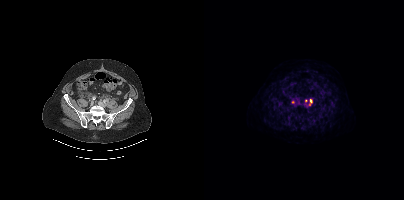
Paired axial CT (left) and PSMA PET (right), 18F-PSMA tracer. Acquired on Siemens Biograph mCT Flow 20. Slice 130 of 435. PET matrix 200×200, 4.1 mm in-plane voxel size. Coordinates are pixels of the whole 404×200 image, on the PET (right) panel. Small PSMA-avid foci (2 to 4 PET voxels across) near (center x, center y): (292, 101); (311, 100); (306, 100).